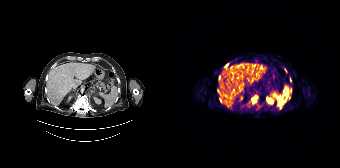
Findings: Coordinates are pixels of the whole 340×168 image, on the PET (right) panel. (showing 7 of 9 foci) PSMA-avid tumor lesion bounding boxes (x0, y0)-(x1, y1): (251, 95)-(257, 103) / (217, 89)-(219, 93) / (219, 98)-(221, 102). Small PSMA-avid foci (2 to 4 PET voxels across) near (center x, center y): (219, 76) / (290, 89) / (226, 65) / (290, 79).
Technique: Paired axial CT (left) and PSMA PET (right), [68Ga]Ga-PSMA-11 tracer. acquired on Siemens Biograph 64-4R TruePoint. slice 120 of 195.